- Paired axial CT (left) and PSMA PET (right), 18F tracer
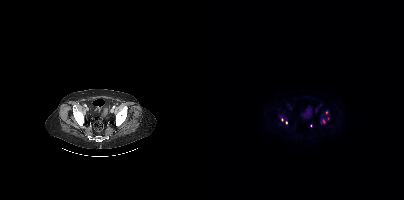
Findings: Coordinates are pixels of the whole 404×200 image, on the PET (right) panel. (showing 4 of 7 foci) PSMA-avid tumor lesion bounding box (x1, y1, x2, y2): x1=322 y1=119 x2=325 y2=123. Small PSMA-avid foci (2 to 4 PET voxels across) near (center x, center y): (326, 112); (286, 122); (328, 118).